Left: CT. Right: PSMA PET, same axial level, 18F tracer. Acquired on Siemens Biograph mCT Flow 20. PET matrix 200×200, 4.1 mm in-plane voxel size.
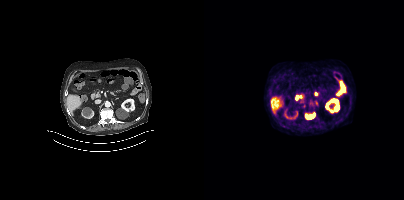
Coordinates are pixels of the whole 404×200 image, on the PET (right) panel. PSMA-avid tumor lesion bounding box (x0,y0,x1,y1): [305,112,315,119].